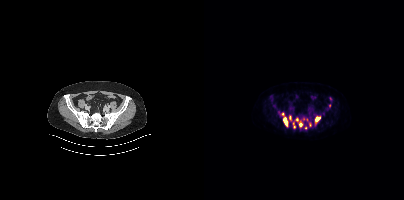
Coordinates are pixels of the whole 404×200 image, on the PET (right) panel. (showing 8 of 10 foci) PSMA-avid tumor lesion bounding boxes (x0,y0,x1,y1): [283,117,287,126], [315,116,320,121], [299,122,302,126]. Small PSMA-avid foci (2 to 4 PET voxels across) near (center x, center y): (297, 119), (289, 117), (282, 114), (294, 127), (305, 127). Two-panel axial: CT | PSMA PET, [18F]PSMA-1007 tracer.